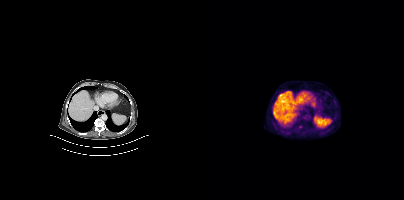
Two-panel axial: CT | PSMA PET, 18F-PSMA tracer. Slice position z = -641 mm. Coordinates are pixels of the whole 404×200 image, on the PET (right) panel. Small PSMA-avid focus (2 to 4 PET voxels across) near (center x, center y): (300, 126).